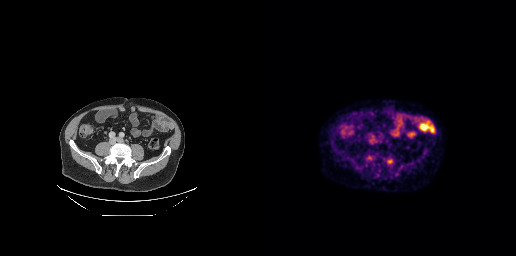
Coordinates are pixels of the whole 516×256 image, on the PET (right) panel. PSMA-avid tumor lesion bounding boxes (x0,y0,x1,y1): [386,158,393,164], [368,155,372,159].